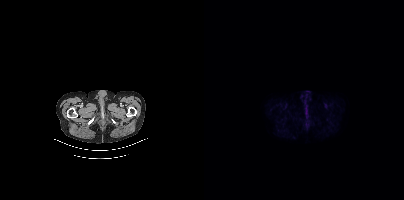
modality: PSMA PET/CT | tracer: 18F | view: axial
No PSMA-avid tumor lesions on this slice.